modality: PSMA PET/CT | tracer: 68Ga-PSMA | view: axial | PET matrix: 256×256
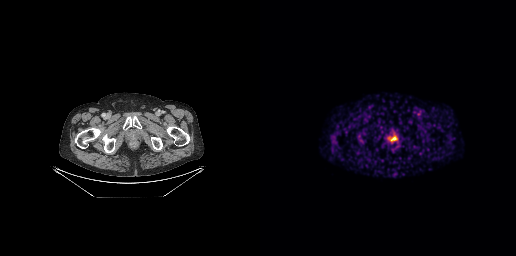
Coordinates are pixels of the whole 516×256 image, on the PET (right) panel. PSMA-avid tumor lesion bounding box (x0,y0,x1,y1): [391,137,396,140].